Paired axial CT (left) and PSMA PET (right), 18F tracer. PET matrix 200×200, 4.1 mm in-plane voxel size.
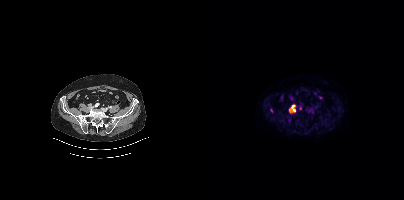
Coordinates are pixels of the whole 404×200 image, on the PET (right) panel. PSMA-avid tumor lesion bounding box (x1, y1, x2, y2): x1=289 y1=105 x2=294 y2=111.